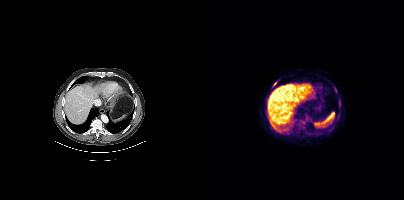
{"modality":"PSMA PET/CT","view":"axial","tracer":"18F-PSMA","image_size":[404,200],"boxes_on":"pet_panel","coord_format":"x0,y0,x1,y1","lesion_bboxes":[[273,82,276,86],[334,87,336,91]],"small_foci_centers":[[339,105]]}